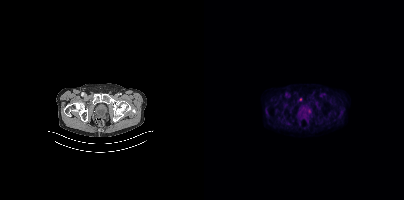
Coordinates are pixels of the whole 404×200 image, on the PET (right) panel. Small PSMA-avid focus (2 to 4 PET voxels across) near (center x, center y): (300, 99).
modality: PSMA PET/CT | tracer: 18F-PSMA | view: axial | PET matrix: 200×200